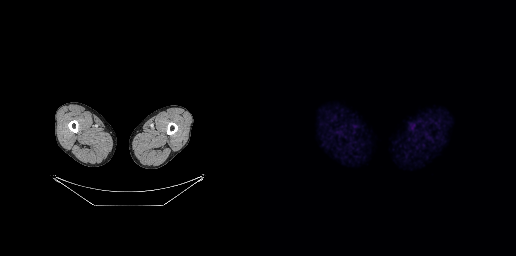
- Left: CT. Right: PSMA PET, same axial level, 18F-PSMA tracer
- slice position z = -830 mm
Findings: Negative for PSMA-avid disease on this slice.